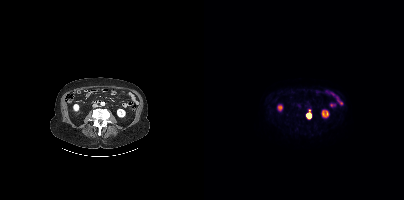
- Two-panel axial: CT | PSMA PET, [18F]PSMA-1007 tracer
- acquired on Siemens Biograph mCT Flow 20
Findings: Coordinates are pixels of the whole 404×200 image, on the PET (right) panel. PSMA-avid tumor lesion bounding box (x0, y0)-(x1, y1): (306, 113)-(311, 118).